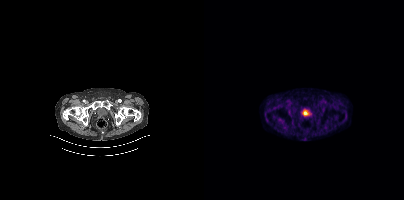
Findings: Negative for PSMA-avid disease on this slice.
Technique: Two-panel axial: CT | PSMA PET, 68Ga-PSMA tracer. acquired on Siemens Biograph mCT Flow 20.